Face de-identified by blanking a block of the head.
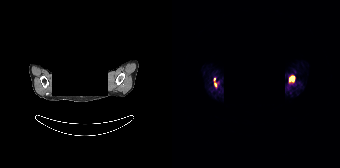
Coordinates are pixels of the whole 340×168 image, on the PET (right) panel. PSMA-avid tumor lesion bounding box (x1, y1, x2, y2): x1=289 y1=76 x2=294 y2=81. Small PSMA-avid foci (2 to 4 PET voxels across) near (center x, center y): (215, 84); (214, 79).